- a rectangle over the head was blacked out to remove identifiable facial features
- Paired axial CT (left) and PSMA PET (right), [18F]PSMA-1007 tracer
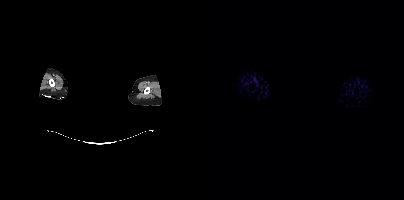
Findings: Negative for PSMA-avid disease on this slice.